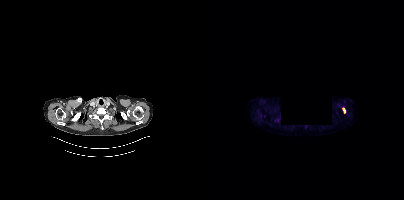
A black rectangle in this scan is a privacy mask, not anatomy. Two-panel axial: CT | PSMA PET, 18F-PSMA tracer. Slice position z = -362 mm.
Coordinates are pixels of the whole 404×200 image, on the PET (right) panel. PSMA-avid tumor lesion bounding boxes:
| # | x0 | y0 | x1 | y1 |
|---|---|---|---|---|
| 1 | 342 | 108 | 345 | 113 |